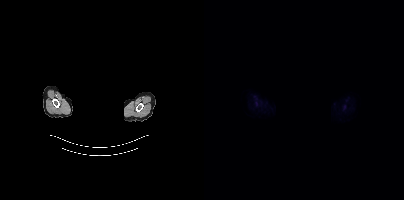
Technique: Paired axial CT (left) and PSMA PET (right), 18F tracer. PET matrix 200×200, 4.1 mm in-plane voxel size.
Note: An anonymization step blacked out a rectangle over the head in this scan.
Findings: This slice has no annotated PSMA-avid lesion.